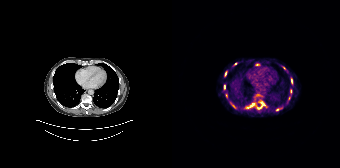
Two-panel axial: CT | PSMA PET, 68Ga tracer. Acquired on Siemens Biograph 64-4R TruePoint. Coordinates are pixels of the whole 340×168 image, on the PET (right) panel. (showing 13 of 15 foci) PSMA-avid tumor lesion bounding boxes (x0, y0)-(x1, y1): (230, 102)-(234, 107) | (250, 103)-(254, 106) | (224, 85)-(225, 89) | (260, 102)-(264, 104) | (291, 79)-(292, 83). Small PSMA-avid foci (2 to 4 PET voxels across) near (center x, center y): (257, 64) | (284, 68) | (225, 73) | (226, 95) | (247, 107) | (259, 107) | (277, 109) | (235, 63).